modality: PSMA PET/CT | tracer: [18F]PSMA-1007 | view: axial | PET matrix: 200×200
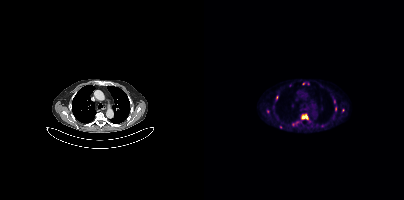
Coordinates are pixels of the whole 404×200 image, on the PET (right) panel. (showing 5 of 8 foci) PSMA-avid tumor lesion bounding box (x1, y1, x2, y2): x1=301 y1=114 x2=308 y2=119. Small PSMA-avid foci (2 to 4 PET voxels across) near (center x, center y): (335, 108) / (276, 97) / (303, 83) / (267, 111).